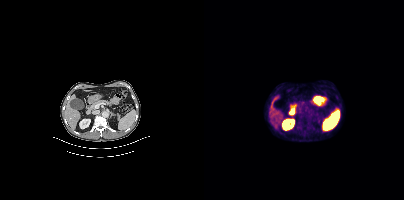
modality: PSMA PET/CT | tracer: [18F]PSMA-1007 | view: axial | PET matrix: 200×200
Coordinates are pixels of the whole 404×200 image, on the PET (right) panel. PSMA-avid tumor lesion bounding boxes (x1, y1, x2, y2): x1=307 y1=123 x2=312 y2=128 | x1=299 y1=122 x2=303 y2=126.